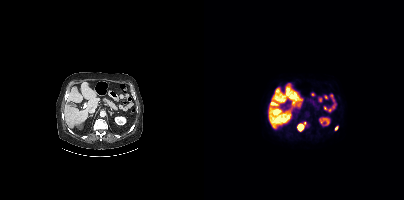
{"modality":"PSMA PET/CT","view":"axial","tracer":"[18F]PSMA-1007","image_size":[404,200],"boxes_on":"pet_panel","coord_format":"x0,y0,x1,y1","lesion_bboxes":[[298,122,305,131]],"small_foci_centers":[[336,128]]}